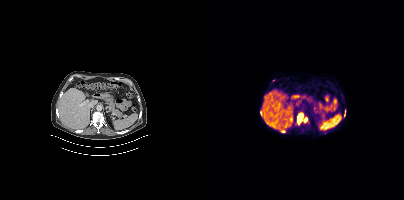
Coordinates are pixels of the whole 404×200 image, on the PET (right) panel. PSMA-avid tumor lesion bounding boxes:
| # | x0 | y0 | x1 | y1 |
|---|---|---|---|---|
| 1 | 297 | 114 | 307 | 124 |
Paired axial CT (left) and PSMA PET (right), 18F-PSMA tracer. Slice 238 of 444. PET matrix 200×200, 4.1 mm in-plane voxel size.